modality: PSMA PET/CT | tracer: 18F-PSMA | view: axial
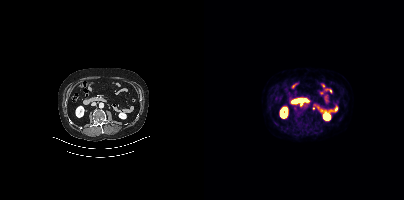
Coordinates are pixels of the whole 404×200 image, on the PET (right) panel. Small PSMA-avid focus (2 to 4 PET voxels across) near (center x, center y): (313, 108).